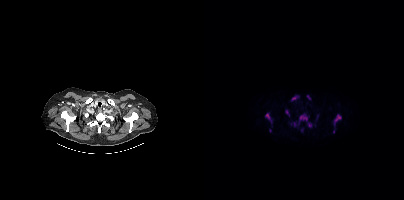
{"modality":"PSMA PET/CT","view":"axial","tracer":"18F","image_size":[404,200],"boxes_on":"pet_panel","coord_format":"x0,y0,x1,y1","partial":true,"lesion_bboxes":[[299,114,307,121],[334,114,341,125],[265,113,272,123],[291,96,298,100],[308,123,311,127],[286,110,289,115],[307,95,310,99]],"small_foci_centers":[[270,130],[294,123],[333,131]]}